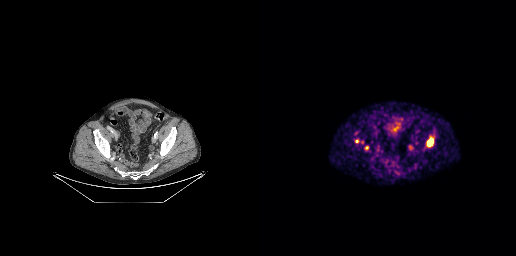
{"modality":"PSMA PET/CT","view":"axial","tracer":"[68Ga]Ga-PSMA-11","image_size":[516,256],"boxes_on":"pet_panel","coord_format":"x0,y0,x1,y1","lesion_bboxes":[[428,138,432,145]],"small_foci_centers":[[357,141],[367,146]]}